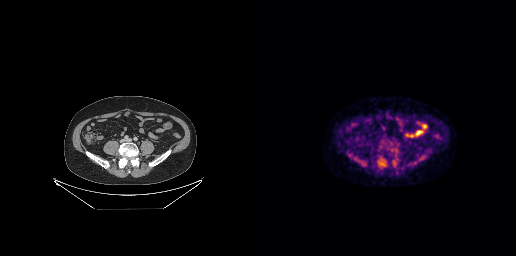
{"modality":"PSMA PET/CT","view":"axial","tracer":"18F-PSMA","image_size":[516,256],"boxes_on":"pet_panel","coord_format":"x0,y0,x1,y1","lesion_bboxes":[[380,160,385,164]]}